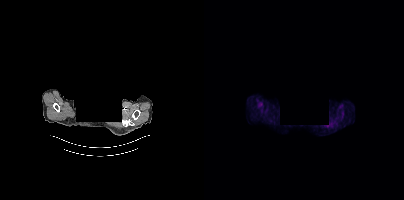
No tumor lesions annotated on this slice. Two-panel axial: CT | PSMA PET, [18F]PSMA-1007 tracer. Acquired on Siemens Biograph mCT Flow 20. Face de-identified by blanking a block of the head.